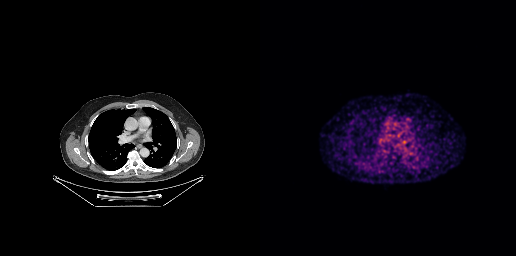
Paired axial CT (left) and PSMA PET (right), 68Ga-PSMA tracer. PET matrix 256×256, 2.7 mm in-plane voxel size. No PSMA-avid tumor lesions on this slice.